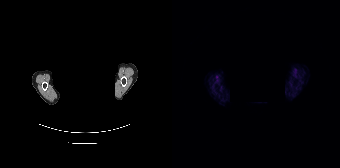
Technique: Paired axial CT (left) and PSMA PET (right), 68Ga-PSMA tracer.
Note: De-identified by setting a box covering the face to black before release.
Findings: Negative for PSMA-avid disease on this slice.